- Left: CT. Right: PSMA PET, same axial level, [18F]PSMA-1007 tracer
- slice position z = -72 mm
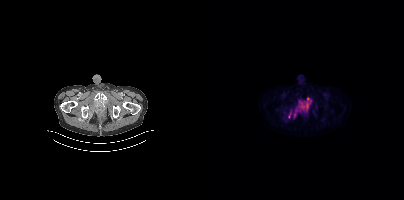
Findings: Coordinates are pixels of the whole 404×200 image, on the PET (right) panel. (showing 2 of 3 foci) PSMA-avid tumor lesion bounding boxes (x1, y1, x2, y2): x1=293 y1=97 x2=311 y2=118 / x1=289 y1=109 x2=292 y2=114.